Two-panel axial: CT | PSMA PET, 68Ga-PSMA tracer.
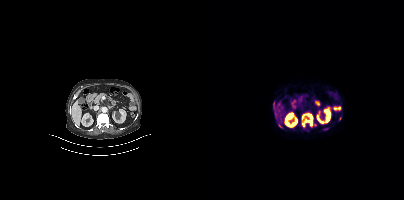
Coordinates are pixels of the whole 404×200 image, on the PET (right) panel. PSMA-avid tumor lesion bounding boxes (x0, y0)-(x1, y1): (302, 113)-(316, 127) / (278, 124)-(282, 127). Small PSMA-avid foci (2 to 4 PET voxels across) near (center x, center y): (274, 107) / (324, 129) / (339, 119) / (273, 103).